modality: PSMA PET/CT | tracer: 18F | view: axial
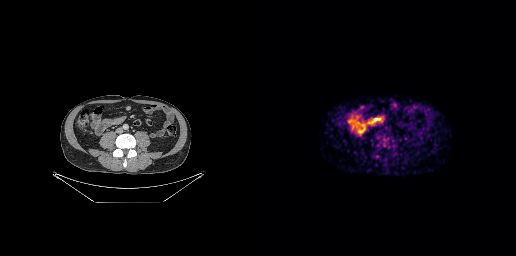
No PSMA-avid tumor lesions on this slice.